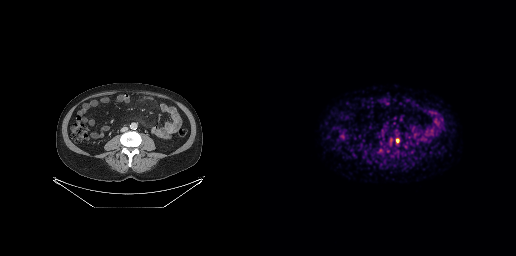
Left: CT. Right: PSMA PET, same axial level, 68Ga tracer. Acquired on GE Discovery 690. Slice position z = -713 mm. Coordinates are pixels of the whole 516×256 image, on the PET (right) panel. Small PSMA-avid focus (2 to 4 PET voxels across) near (center x, center y): (397, 140).